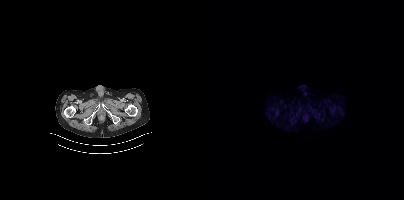
No tumor lesions annotated on this slice. Two-panel axial: CT | PSMA PET, 18F tracer. Acquired on Siemens Biograph mCT Flow 20. PET matrix 200×200, 4.1 mm in-plane voxel size.